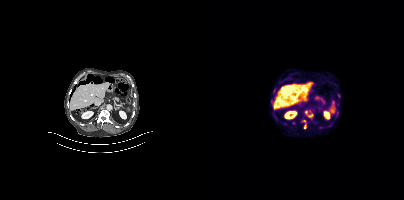
- Paired axial CT (left) and PSMA PET (right), 18F tracer
- PET matrix 200×200, 4.1 mm in-plane voxel size
Findings: Coordinates are pixels of the whole 404×200 image, on the PET (right) panel. (showing 8 of 11 foci) PSMA-avid tumor lesion bounding boxes (x0, y0)-(x1, y1): (304, 110)-(313, 118) / (302, 120)-(306, 127) / (335, 93)-(340, 98) / (270, 97)-(273, 104) / (281, 122)-(286, 125). Small PSMA-avid foci (2 to 4 PET voxels across) near (center x, center y): (276, 119) / (327, 126) / (284, 118).